modality: PSMA PET/CT | tracer: 18F-PSMA | view: axial | PET matrix: 200×200
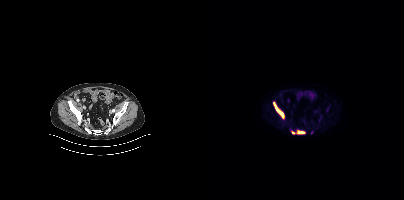
Coordinates are pixels of the whole 404×200 image, on the PET (right) panel. PSMA-avid tumor lesion bounding boxes (x1, y1, x2, y2): x1=274 y1=102 x2=284 y2=118 | x1=297 y1=130 x2=304 y2=133. Small PSMA-avid focus (2 to 4 PET voxels across) near (center x, center y): (293, 132).